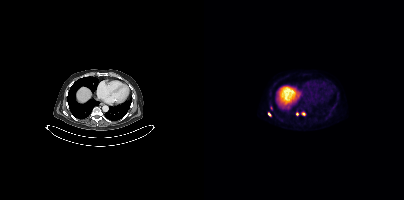
Coordinates are pixels of the whole 404×200 image, on the PET (right) panel. PSMA-avid tumor lesion bounding box (x1, y1, x2, y2): x1=270 y1=106 x2=272 y2=110. Small PSMA-avid foci (2 to 4 PET voxels across) near (center x, center y): (303, 113) / (269, 114) / (297, 114). Left: CT. Right: PSMA PET, same axial level, 18F-PSMA tracer. Slice position z = 158 mm.